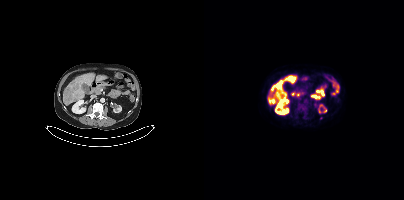
Left: CT. Right: PSMA PET, same axial level, 18F-PSMA tracer.
Coordinates are pixels of the whole 404×200 image, on the PET (right) panel. PSMA-avid tumor lesion bounding boxes:
| # | x0 | y0 | x1 | y1 |
|---|---|---|---|---|
| 1 | 276 | 81 | 282 | 87 |
Small PSMA-avid foci (2 to 4 PET voxels across) near (center x, center y): (321, 118); (292, 82).